Technique: Left: CT. Right: PSMA PET, same axial level, [68Ga]Ga-PSMA-11 tracer.
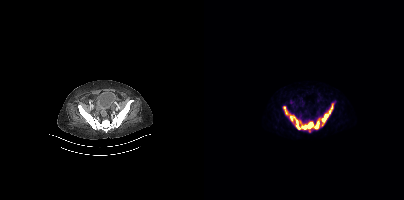
Findings: Coordinates are pixels of the whole 404×200 image, on the PET (right) panel. PSMA-avid tumor lesion bounding boxes (x1, y1, x2, y2): x1=285 y1=112 x2=290 y2=116; x1=296 y1=124 x2=301 y2=129; x1=327 y1=111 x2=331 y2=115; x1=331 y1=103 x2=333 y2=108. Small PSMA-avid focus (2 to 4 PET voxels across) near (center x, center y): (314, 127).